Paired axial CT (left) and PSMA PET (right), 18F-PSMA tracer. Slice position z = 302 mm.
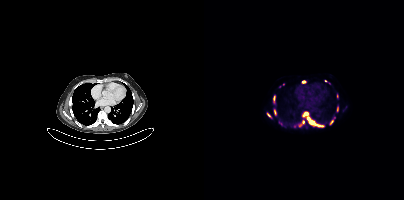
Coordinates are pixels of the whole 404×200 image, on the PET (right) panel. PSMA-avid tumor lesion bounding boxes:
| # | x0 | y0 | x1 | y1 |
|---|---|---|---|---|
| 1 | 307 | 117 | 323 | 126 |
| 2 | 302 | 112 | 308 | 117 |
| 3 | 298 | 120 | 304 | 127 |
| 4 | 337 | 106 | 338 | 111 |
| 5 | 279 | 121 | 282 | 125 |
| 6 | 267 | 113 | 270 | 117 |
| 7 | 330 | 120 | 333 | 124 |
| 8 | 273 | 96 | 274 | 100 |
| 9 | 274 | 110 | 276 | 114 |
Small PSMA-avid foci (2 to 4 PET voxels across) near (center x, center y): (294, 126); (303, 81); (337, 95); (325, 80); (283, 84).